Paired axial CT (left) and PSMA PET (right), 18F tracer. Acquired on Siemens Biograph mCT Flow 20. PET matrix 200×200, 4.1 mm in-plane voxel size.
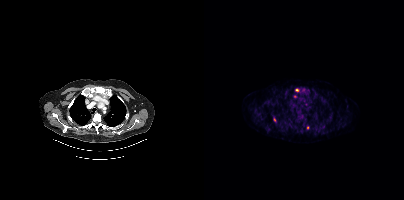
Coordinates are pixels of the whole 404×200 image, on the PET (right) panel. Small PSMA-avid foci (2 to 4 PET voxels across) near (center x, center y): (296, 90) (295, 96) (274, 119) (307, 127).